modality: PSMA PET/CT | tracer: 18F | view: axial
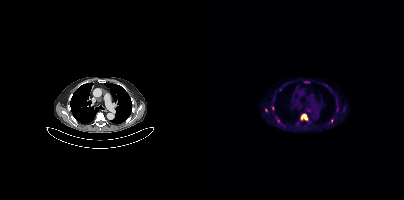
Coordinates are pixels of the whole 404×200 image, on the PET (right) panel. (showing 4 of 6 foci) PSMA-avid tumor lesion bounding box (x0, y0)-(x1, y1): (301, 114)-(307, 120). Small PSMA-avid foci (2 to 4 PET voxels across) near (center x, center y): (266, 110); (331, 120); (272, 108).